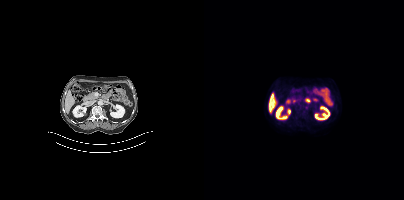
Technique: Two-panel axial: CT | PSMA PET, [18F]PSMA-1007 tracer.
Findings: No PSMA-avid tumor lesions on this slice.